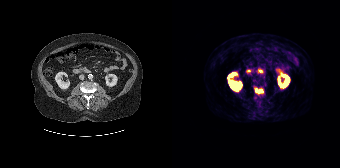
modality: PSMA PET/CT | tracer: 68Ga | view: axial
Coordinates are pixels of the whole 340×168 image, on the PET (right) panel. PSMA-avid tumor lesion bounding box (x0,y0,x1,y1): [255,88,263,93].